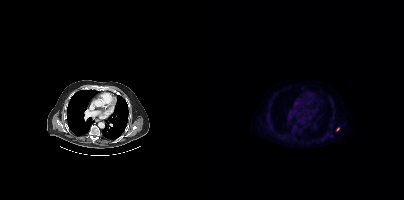
Coordinates are pixels of the whole 404×200 image, on the PET (right) panel. Small PSMA-avid focus (2 to 4 PET voxels across) near (center x, center y): (338, 129).